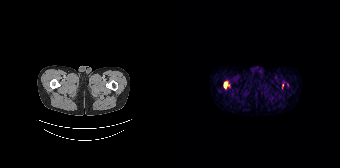
Findings: Coordinates are pixels of the whole 340×168 image, on the PET (right) panel. (showing 1 of 2 foci) PSMA-avid tumor lesion bounding box (x0,y0,x1,y1): [223,81,229,88].
- Left: CT. Right: PSMA PET, same axial level, [68Ga]Ga-PSMA-11 tracer
- slice position z = -865 mm
- PET matrix 168×168, 4.1 mm in-plane voxel size